De-identified by setting a box covering the face to black before release. Two-panel axial: CT | PSMA PET, 68Ga tracer. Slice 387 of 409.
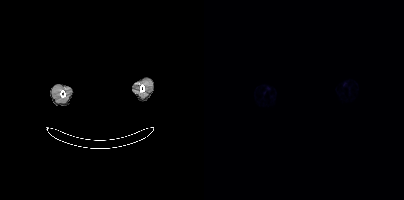
This slice has no annotated PSMA-avid lesion.